Paired axial CT (left) and PSMA PET (right), 18F-PSMA tracer. Acquired on Siemens Biograph mCT Flow 20.
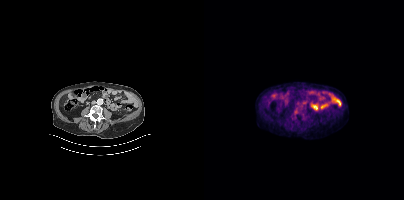
No PSMA-avid tumor lesions on this slice.